Technique: Paired axial CT (left) and PSMA PET (right), 68Ga-PSMA tracer. PET matrix 168×168, 4.1 mm in-plane voxel size.
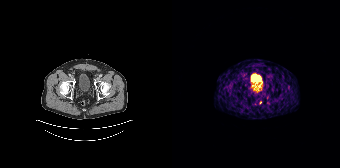
Findings: Coordinates are pixels of the whole 340×168 image, on the PET (right) panel. (showing 1 of 2 foci) Small PSMA-avid focus (2 to 4 PET voxels across) near (center x, center y): (260, 102).